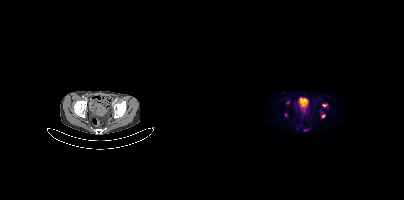
{"modality":"PSMA PET/CT","view":"axial","tracer":"68Ga","image_size":[404,200],"boxes_on":"pet_panel","coord_format":"x0,y0,x1,y1","partial":true,"lesion_bboxes":[[322,104,327,106]],"small_foci_centers":[[323,115],[288,102],[297,128]]}